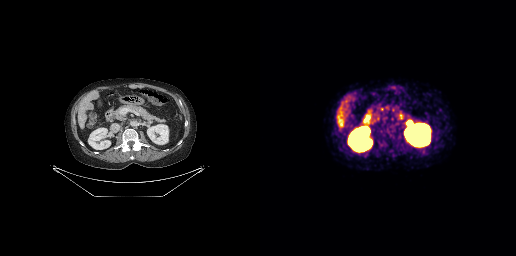
Coordinates are pixels of the whole 516×256 image, on the PET (right) panel. PSMA-avid tumor lesion bounding box (x0, y0)-(x1, y1): (407, 121)-(413, 126).